Left: CT. Right: PSMA PET, same axial level, [18F]PSMA-1007 tracer. Slice 42 of 454.
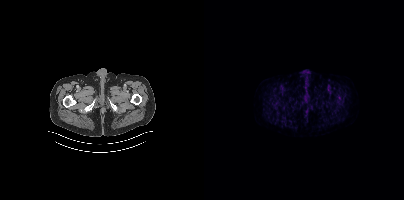
No PSMA-avid tumor lesions on this slice.